- Left: CT. Right: PSMA PET, same axial level, 18F-PSMA tracer
- PET matrix 200×200, 4.1 mm in-plane voxel size
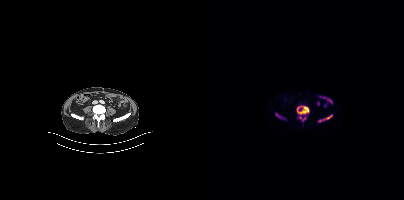
Findings: Coordinates are pixels of the whole 404×200 image, on the PET (right) panel. (showing 4 of 5 foci) PSMA-avid tumor lesion bounding boxes (x0,y0,x1,y1): [297,106,309,114], [325,115,332,119], [299,116,305,120], [318,119,322,121].